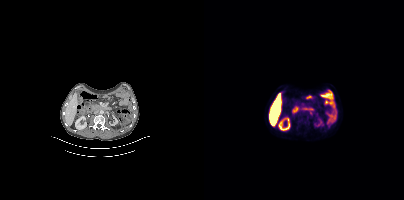
Coordinates are pixels of the whole 404×200 image, on the PET (right) panel. PSMA-avid tumor lesion bounding box (x0, y0)-(x1, y1): (310, 109)-(312, 113).